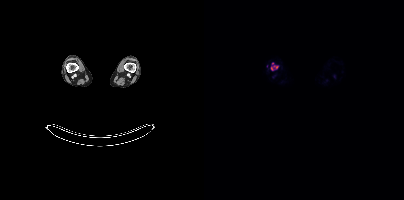
Coordinates are pixels of the whole 404×200 image, on the PET (right) panel. (showing 2 of 4 foci) Small PSMA-avid foci (2 to 4 PET voxels across) near (center x, center y): (276, 67) / (271, 68).